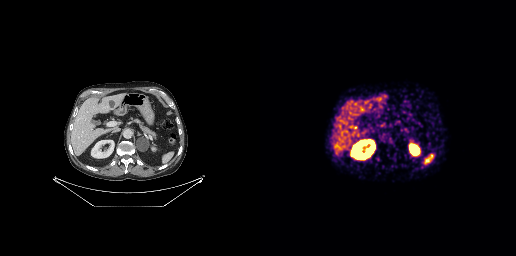
{"modality":"PSMA PET/CT","view":"axial","tracer":"68Ga","image_size":[516,256],"boxes_on":"pet_panel","coord_format":"x0,y0,x1,y1","psma_avid_lesions":false}